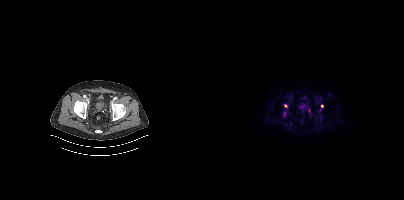
Coordinates are pixels of the whole 404×200 image, on the PET (right) panel. Small PSMA-avid foci (2 to 4 PET voxels across) near (center x, center y): (322, 106) / (285, 105).